Two-panel axial: CT | PSMA PET, [18F]PSMA-1007 tracer. Acquired on Siemens Biograph mCT Flow 20. PET matrix 200×200, 4.1 mm in-plane voxel size.
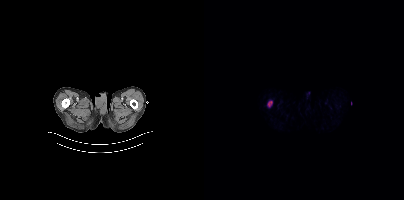
Coordinates are pixels of the whole 404×200 image, on the PET (right) panel. PSMA-avid tumor lesion bounding box (x0,y0,x1,y1): [268,101,272,106].